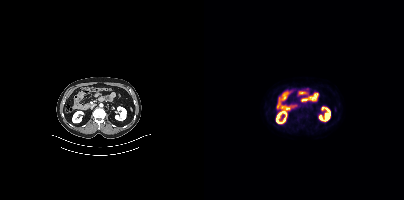
{"image_size":[404,200],"boxes_on":"pet_panel","coord_format":"x0,y0,x1,y1","psma_avid_lesions":false,"modality":"PSMA PET/CT","view":"axial","tracer":"18F"}